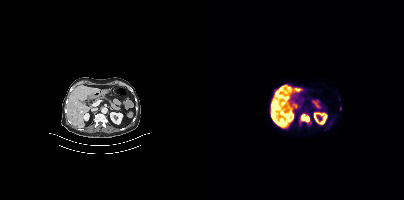
Coordinates are pixels of the whole 404×200 image, on the PET (right) panel. PSMA-avid tumor lesion bounding boxes (x0,y0,x1,y1): [301,114,309,121], [275,90,282,96], [286,86,291,93], [272,102,277,108].